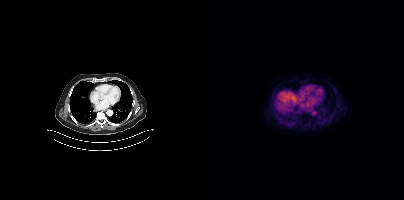
Technique: Left: CT. Right: PSMA PET, same axial level, 18F-PSMA tracer. acquired on Siemens Biograph mCT Flow 20. slice position z = -1288 mm. PET matrix 200×200, 4.1 mm in-plane voxel size.
Findings: Negative for PSMA-avid disease on this slice.